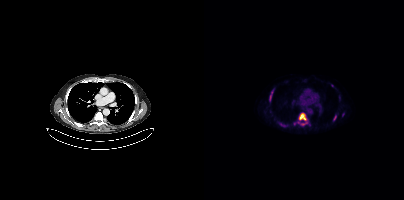
{"image_size":[404,200],"boxes_on":"pet_panel","coord_format":"x0,y0,x1,y1","lesion_bboxes":[[299,113,306,120],[278,122,285,127],[269,90,273,100],[298,122,306,125],[334,116,336,120]],"small_foci_centers":[[343,114],[332,85]],"modality":"PSMA PET/CT","view":"axial","tracer":"[18F]PSMA-1007"}